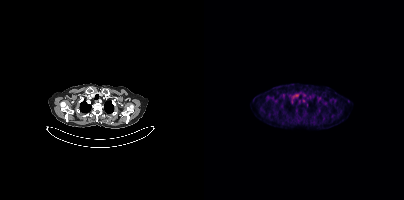
- Left: CT. Right: PSMA PET, same axial level, 18F tracer
- acquired on Siemens Biograph mCT Flow 20
- slice 329 of 401
- PET matrix 200×200, 4.1 mm in-plane voxel size
Findings: Only PSMA-avid lesion pieces thinner than 2 PET voxels on this slice (not listed).